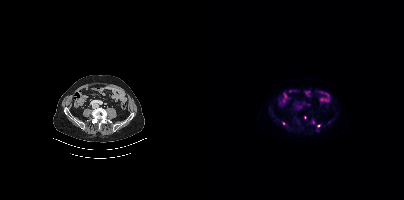
Coordinates are pixels of the whole 404×200 image, on the PET (right) panel. Small PSMA-avid focus (2 to 4 PET voxels across) near (center x, center y): (319, 125).